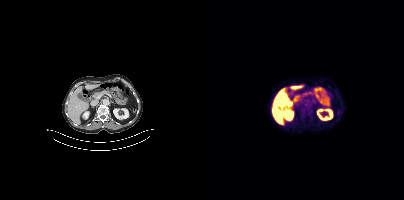
No PSMA-avid tumor lesions on this slice. Paired axial CT (left) and PSMA PET (right), [18F]PSMA-1007 tracer. Acquired on Siemens Biograph mCT Flow 20.